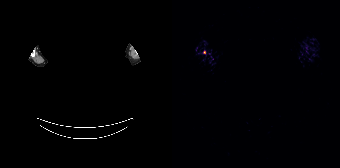
Facial anatomy redacted by setting a rectangular region of the head to black. Paired axial CT (left) and PSMA PET (right), 68Ga-PSMA tracer. Slice 164 of 165. PET matrix 168×168, 4.1 mm in-plane voxel size. This slice has no annotated PSMA-avid lesion.